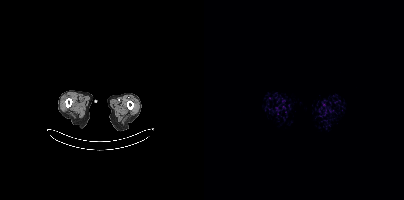
Technique: Two-panel axial: CT | PSMA PET, 18F-PSMA tracer.
Findings: No tumor lesions annotated on this slice.